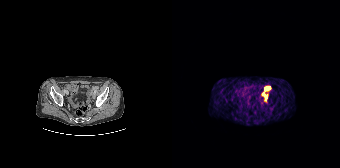
Left: CT. Right: PSMA PET, same axial level, 68Ga-PSMA tracer. Acquired on Siemens Biograph 64-4R TruePoint. Coordinates are pixels of the whole 340×168 image, on the PET (right) panel. PSMA-avid tumor lesion bounding boxes (x1, y1, x2, y2): x1=265 y1=86 x2=270 y2=90 / x1=262 y1=94 x2=267 y2=99.